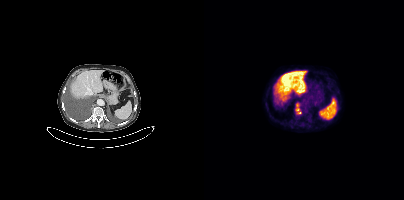
Findings: Coordinates are pixels of the whole 404×200 image, on the PET (right) panel. PSMA-avid tumor lesion bounding box (x0,y0,x1,y1): [295,103,301,114].
- Left: CT. Right: PSMA PET, same axial level, [18F]PSMA-1007 tracer
- acquired on Siemens Biograph mCT Flow 20
- PET matrix 200×200, 4.1 mm in-plane voxel size